Left: CT. Right: PSMA PET, same axial level, 68Ga-PSMA tracer. Slice 152 of 165. PET matrix 168×168, 4.1 mm in-plane voxel size. The face region was removed for patient privacy by blanking a rectangle over the head.
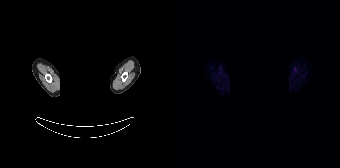
This slice has no annotated PSMA-avid lesion.